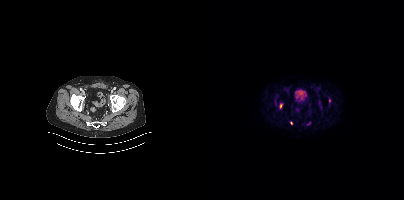
Findings: Coordinates are pixels of the whole 404×200 image, on the PET (right) panel. PSMA-avid tumor lesion bounding box (x0,y0,x1,y1): [280,104,282,108]. Small PSMA-avid focus (2 to 4 PET voxels across) near (center x, center y): (291, 123).
Technique: Left: CT. Right: PSMA PET, same axial level, 18F tracer.